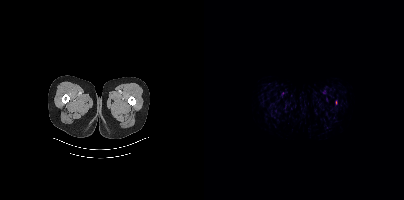
Coordinates are pixels of the whole 404×200 image, on the PET (right) panel. Small PSMA-avid focus (2 to 4 PET voxels across) near (center x, center y): (336, 102).
modality: PSMA PET/CT | tracer: 18F-PSMA | view: axial